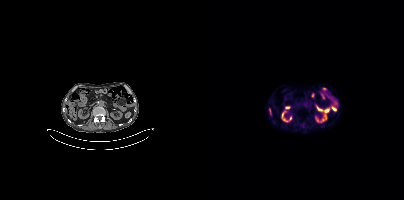
No PSMA-avid tumor lesions on this slice.